Technique: Left: CT. Right: PSMA PET, same axial level, [18F]PSMA-1007 tracer. PET matrix 200×200, 4.1 mm in-plane voxel size.
Note: A black rectangle in this scan is a privacy mask, not anatomy.
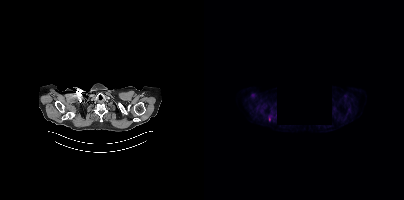
Findings: Coordinates are pixels of the whole 404×200 image, on the PET (right) panel. Small PSMA-avid focus (2 to 4 PET voxels across) near (center x, center y): (269, 119).